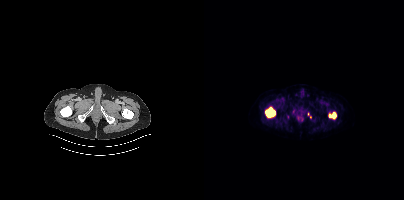
Technique: Two-panel axial: CT | PSMA PET, 18F tracer. acquired on Siemens Biograph mCT Flow 20. slice position z = -1032 mm.
Findings: Coordinates are pixels of the whole 404×200 image, on the PET (right) panel. PSMA-avid tumor lesion bounding boxes (x0, y0)-(x1, y1): (265, 107)-(275, 117); (329, 112)-(336, 118).